- Left: CT. Right: PSMA PET, same axial level, [18F]PSMA-1007 tracer
- slice position z = 248 mm
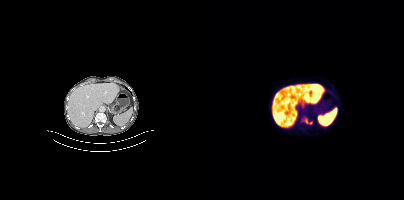
Findings: Coordinates are pixels of the whole 404×200 image, on the PET (right) panel. PSMA-avid tumor lesion bounding box (x0, y0)-(x1, y1): (302, 117)-(312, 124).